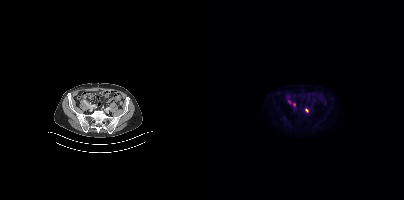
{"modality":"PSMA PET/CT","view":"axial","tracer":"18F-PSMA","image_size":[404,200],"boxes_on":"pet_panel","coord_format":"x0,y0,x1,y1","lesion_bboxes":[],"small_foci_centers":[[294,104],[307,110]]}